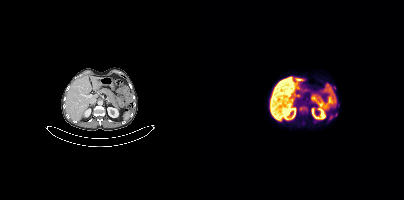
Left: CT. Right: PSMA PET, same axial level, 18F-PSMA tracer. Acquired on Siemens Biograph mCT Flow 20. Coordinates are pixels of the whole 404×200 image, on the PET (right) panel. Small PSMA-avid focus (2 to 4 PET voxels across) near (center x, center y): (300, 108).